- a rectangle over the head was blacked out to remove identifiable facial features
- Two-panel axial: CT | PSMA PET, 18F tracer
- slice 323 of 385
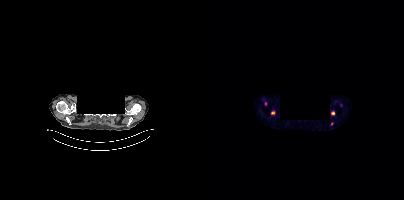
Findings: Coordinates are pixels of the whole 404×200 image, on the PET (right) panel. (showing 4 of 5 foci) PSMA-avid tumor lesion bounding boxes (x0, y0)-(x1, y1): (331, 111)-(334, 115); (271, 111)-(275, 114). Small PSMA-avid foci (2 to 4 PET voxels across) near (center x, center y): (265, 103); (332, 124).